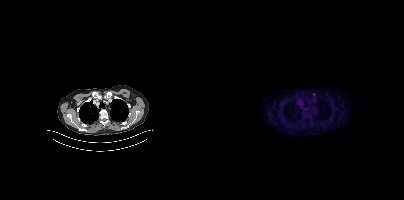
Technique: Left: CT. Right: PSMA PET, same axial level, 18F tracer. slice position z = -419 mm.
Findings: Only PSMA-avid lesion pieces thinner than 2 PET voxels on this slice (not listed).